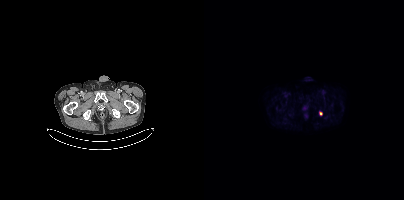
{"modality":"PSMA PET/CT","view":"axial","tracer":"[18F]PSMA-1007","image_size":[404,200],"boxes_on":"pet_panel","coord_format":"x0,y0,x1,y1","lesion_bboxes":[],"small_foci_centers":[[320,113]]}